- Two-panel axial: CT | PSMA PET, [18F]PSMA-1007 tracer
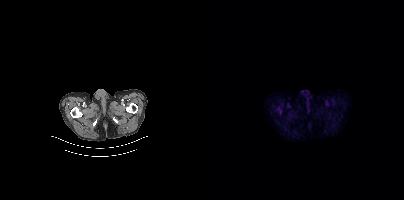
Findings: Coordinates are pixels of the whole 404×200 image, on the PET (right) panel. Small PSMA-avid focus (2 to 4 PET voxels across) near (center x, center y): (280, 112).